- Two-panel axial: CT | PSMA PET, [18F]PSMA-1007 tracer
- slice position z = -1230 mm
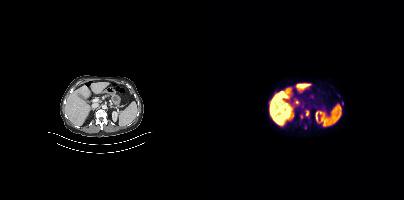
Findings: Coordinates are pixels of the whole 404×200 image, on the PET (right) panel. (showing 3 of 4 foci) PSMA-avid tumor lesion bounding box (x0, y0)-(x1, y1): (306, 110)-(308, 116). Small PSMA-avid foci (2 to 4 PET voxels across) near (center x, center y): (301, 116); (342, 103).